Two-panel axial: CT | PSMA PET, 18F-PSMA tracer. Slice 301 of 435. PET matrix 200×200, 4.1 mm in-plane voxel size.
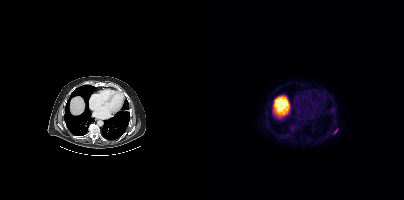
Coordinates are pixels of the whole 404×200 image, on the PET (right) panel. PSMA-avid tumor lesion bounding box (x0, y0)-(x1, y1): (334, 129)-(337, 133).